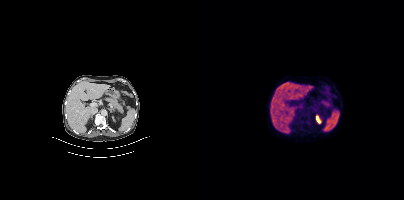
Negative for PSMA-avid disease on this slice.